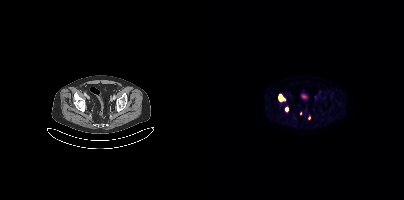
Technique: Paired axial CT (left) and PSMA PET (right), 18F tracer. slice position z = -887 mm.
Findings: Coordinates are pixels of the whole 404×200 image, on the PET (right) panel. PSMA-avid tumor lesion bounding box (x0,y0,x1,y1): [279,94,284,100]. Small PSMA-avid focus (2 to 4 PET voxels across) near (center x, center y): (286, 109).